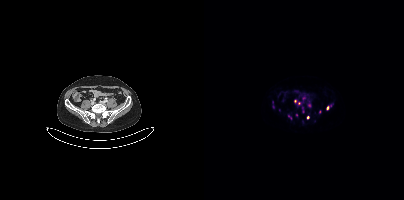
Coordinates are pixels of the whole 404×200 image, on the PET (right) panel. (showing 8 of 11 foci) PSMA-avid tumor lesion bounding box (x0, y0)-(x1, y1): (288, 115)-(291, 119). Small PSMA-avid foci (2 to 4 PET voxels across) near (center x, center y): (273, 106); (295, 101); (299, 103); (327, 108); (319, 111); (307, 117); (296, 114).